modality: PSMA PET/CT | tracer: 18F-PSMA | view: axial | PET matrix: 200×200
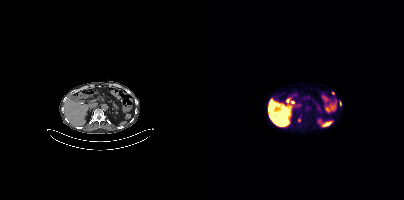
Coordinates are pixels of the whole 404×200 image, on the PET (right) panel. PSMA-avid tumor lesion bounding box (x0,y0,x1,y1): [340,101,341,105]. Small PSMA-avid foci (2 to 4 PET voxels across) near (center x, center y): (299, 119), (333, 93).